Paired axial CT (left) and PSMA PET (right), 18F-PSMA tracer.
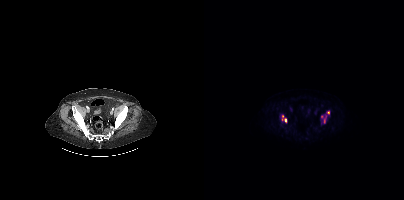
Coordinates are pixels of the whole 404×200 image, on the PET (right) panel. PSMA-avid tumor lesion bounding boxes (partial; 2 more foci not listed):
| # | x0 | y0 | x1 | y1 |
|---|---|---|---|---|
| 1 | 321 | 115 | 326 | 123 |
| 2 | 285 | 118 | 286 | 122 |
Small PSMA-avid focus (2 to 4 PET voxels across) near (center x, center y): (327, 112).